- Two-panel axial: CT | PSMA PET, 68Ga-PSMA tracer
- slice 24 of 411
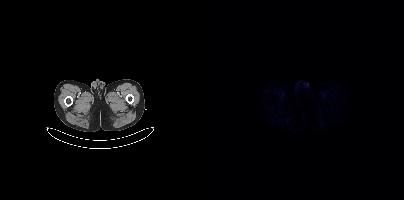
Findings: This slice has no annotated PSMA-avid lesion.